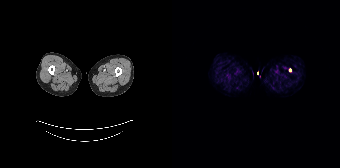
Coordinates are pixels of the whole 340×168 image, on the PET (right) panel. Small PSMA-avid focus (2 to 4 PET voxels across) near (center x, center y): (290, 70).